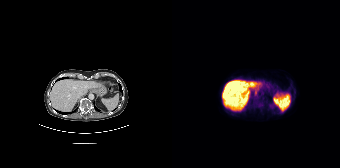
Left: CT. Right: PSMA PET, same axial level, 18F-PSMA tracer. Slice position z = -903 mm. No tumor lesions annotated on this slice.